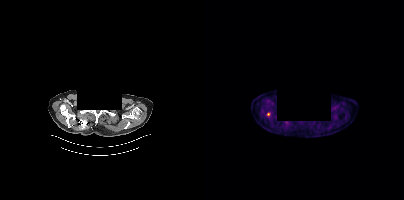
Paired axial CT (left) and PSMA PET (right), 18F-PSMA tracer. PET matrix 200×200, 4.1 mm in-plane voxel size. De-identified by setting a box covering the face to black before release. Coordinates are pixels of the whole 404×200 image, on the PET (right) panel. Small PSMA-avid focus (2 to 4 PET voxels across) near (center x, center y): (268, 114).